Technique: Paired axial CT (left) and PSMA PET (right), 18F tracer. PET matrix 200×200, 4.1 mm in-plane voxel size.
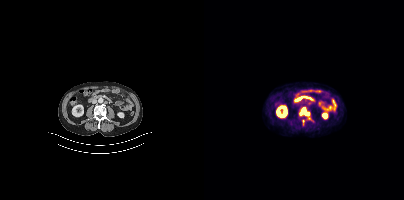
Findings: Coordinates are pixels of the whole 404×200 image, on the PET (right) panel. (showing 2 of 3 foci) PSMA-avid tumor lesion bounding box (x1, y1, x2, y2): x1=299 y1=107 x2=310 y2=119. Small PSMA-avid focus (2 to 4 PET voxels across) near (center x, center y): (303, 121).